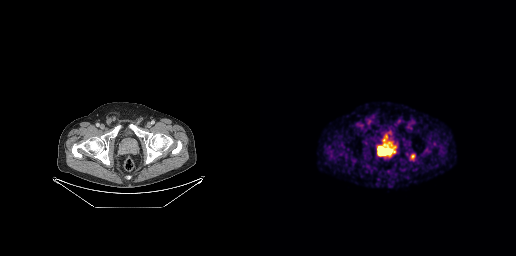
modality: PSMA PET/CT | tracer: 68Ga | view: axial | PET matrix: 256×256
Coordinates are pixels of the whole 516×256 image, on the PET (right) panel. PSMA-avid tumor lesion bounding box (x1, y1, x2, y2): x1=378 y1=146 x2=392 y2=155. Small PSMA-avid focus (2 to 4 PET voxels across) near (center x, center y): (412, 156).